- Two-panel axial: CT | PSMA PET, [18F]PSMA-1007 tracer
- PET matrix 200×200, 4.1 mm in-plane voxel size
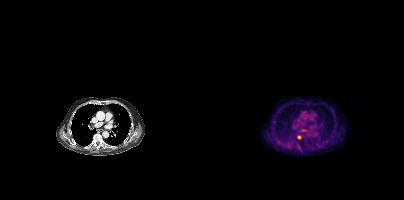
Findings: Coordinates are pixels of the whole 404×200 image, on the PET (right) panel. Small PSMA-avid foci (2 to 4 PET voxels across) near (center x, center y): (273, 122); (299, 137); (278, 142).